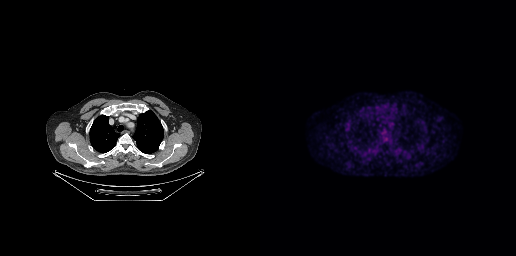
{"modality":"PSMA PET/CT","view":"axial","tracer":"18F","image_size":[516,256],"boxes_on":"pet_panel","coord_format":"x0,y0,x1,y1","psma_avid_lesions":false}